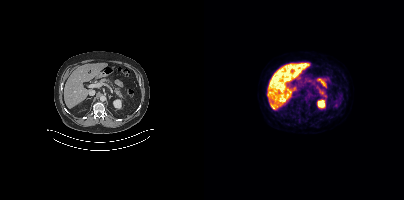
modality: PSMA PET/CT | tracer: 18F-PSMA | view: axial | PET matrix: 200×200
Coordinates are pixels of the whole 404×200 image, on the PET (right) panel. Small PSMA-avid foci (2 to 4 PET voxels across) near (center x, center y): (311, 96) / (301, 101).